Technique: Two-panel axial: CT | PSMA PET, 18F tracer. slice position z = -334 mm. PET matrix 200×200, 4.1 mm in-plane voxel size.
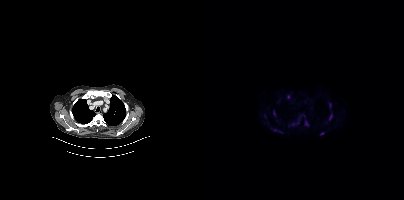
Findings: Coordinates are pixels of the whole 404×200 image, on the PET (right) panel. (showing 11 of 13 foci) PSMA-avid tumor lesion bounding boxes (x0, y0)-(x1, y1): (329, 114)-(332, 120); (299, 112)-(304, 115); (329, 103)-(331, 107); (305, 121)-(308, 125); (273, 111)-(275, 115). Small PSMA-avid foci (2 to 4 PET voxels across) near (center x, center y): (288, 96); (321, 133); (293, 124); (275, 129); (298, 122); (280, 131).